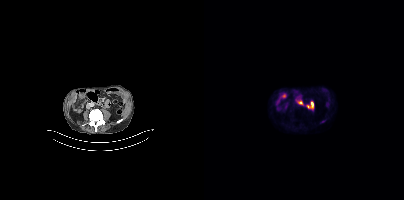
Technique: Paired axial CT (left) and PSMA PET (right), 18F tracer. PET matrix 200×200, 4.1 mm in-plane voxel size.
Findings: Only PSMA-avid lesion pieces thinner than 2 PET voxels on this slice (not listed).